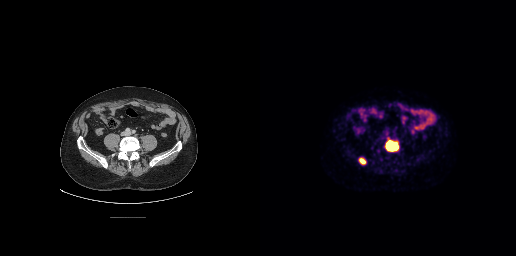
Coordinates are pixels of the whole 516×256 image, on the PET (right) panel. PSMA-avid tumor lesion bounding boxes (x0,y0,x1,y1): [384,138,399,152] [358,157,366,164].